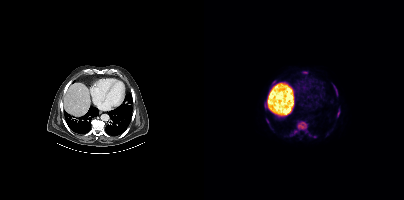
Coordinates are pixels of the whole 404×200 image, on the PET (right) panel. (showing 6 of 7 foci) PSMA-avid tumor lesion bounding boxes (x0, y0)-(x1, y1): (294, 121)-(307, 134); (337, 110)-(339, 116); (266, 118)-(269, 123); (334, 86)-(337, 92). Small PSMA-avid foci (2 to 4 PET voxels across) near (center x, center y): (271, 127); (309, 134).